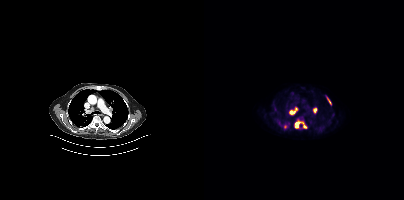
Paired axial CT (left) and PSMA PET (right), 18F-PSMA tracer.
Coordinates are pixels of the whole 404×200 image, on the PET (right) panel. PSMA-avid tumor lesion bounding boxes (partial; 1 more focus not listed):
| # | x0 | y0 | x1 | y1 |
|---|---|---|---|---|
| 1 | 295 | 121 | 303 | 128 |
| 2 | 289 | 108 | 297 | 114 |
| 3 | 313 | 108 | 317 | 113 |
| 4 | 327 | 97 | 331 | 104 |
Small PSMA-avid foci (2 to 4 PET voxels across) near (center x, center y): (304, 126); (285, 126).